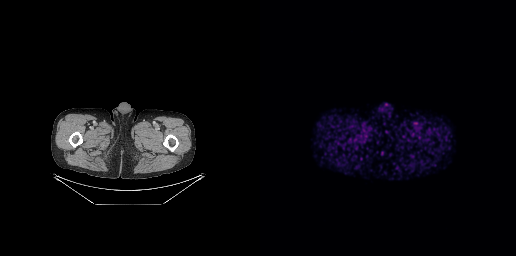
{"image_size":[516,256],"boxes_on":"pet_panel","coord_format":"x0,y0,x1,y1","psma_avid_lesions":false,"modality":"PSMA PET/CT","view":"axial","tracer":"[68Ga]Ga-PSMA-11"}